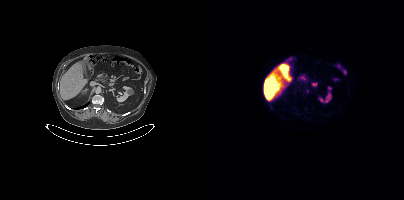
{"modality":"PSMA PET/CT","view":"axial","tracer":"18F","image_size":[404,200],"boxes_on":"pet_panel","coord_format":"x0,y0,x1,y1","lesion_bboxes":[],"small_foci_centers":[[307,91]]}